- Two-panel axial: CT | PSMA PET, [18F]PSMA-1007 tracer
- slice 18 of 407
- PET matrix 200×200, 4.1 mm in-plane voxel size
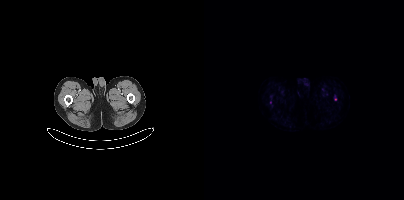
Findings: Coordinates are pixels of the whole 404×200 image, on the PET (right) panel. (showing 1 of 2 foci) Small PSMA-avid focus (2 to 4 PET voxels across) near (center x, center y): (270, 102).